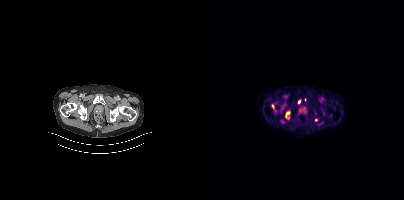
Coordinates are pixels of the whole 404×200 image, on the PET (right) panel. (showing 3 of 5 foci) PSMA-avid tumor lesion bounding box (x1, y1, x2, y2): x1=286 y1=112 x2=289 y2=117. Small PSMA-avid foci (2 to 4 PET voxels across) near (center x, center y): (299, 102) | (272, 106).